Left: CT. Right: PSMA PET, same axial level, 18F tracer. PET matrix 200×200, 4.1 mm in-plane voxel size.
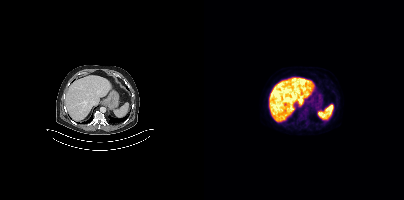
No PSMA-avid tumor lesions on this slice.